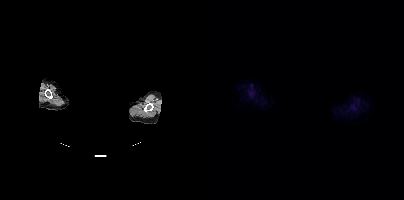
- Two-panel axial: CT | PSMA PET, 18F tracer
- PET matrix 200×200, 4.1 mm in-plane voxel size
- de-identified by setting a box covering the face to black before release
Findings: This slice has no annotated PSMA-avid lesion.